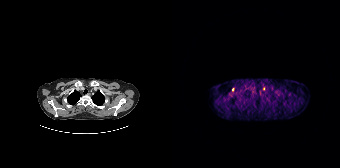
{"image_size":[340,168],"boxes_on":"pet_panel","coord_format":"x0,y0,x1,y1","partial":true,"lesion_bboxes":[],"small_foci_centers":[[233,89]],"modality":"PSMA PET/CT","view":"axial","tracer":"68Ga"}